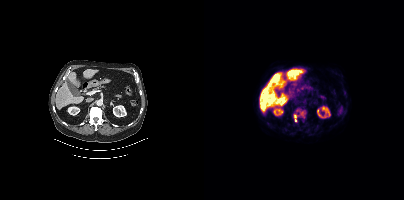
Findings: Coordinates are pixels of the whole 404×200 image, on the PET (right) panel. (showing 2 of 4 foci) PSMA-avid tumor lesion bounding boxes (x1, y1, x2, y2): x1=293 y1=114 x2=297 y2=122; x1=300 y1=111 x2=304 y2=115.
Technique: Left: CT. Right: PSMA PET, same axial level, 18F-PSMA tracer.